Two-panel axial: CT | PSMA PET, [18F]PSMA-1007 tracer. Slice 339 of 395.
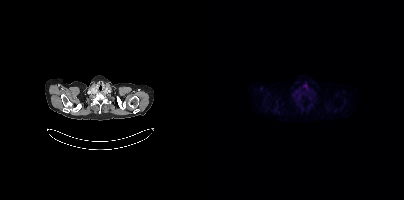
This slice has no annotated PSMA-avid lesion.